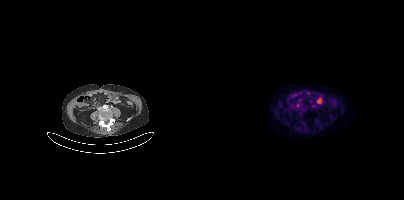
Findings: Coordinates are pixels of the whole 404×200 image, on the PET (right) panel. (showing 1 of 2 foci) Small PSMA-avid focus (2 to 4 PET voxels across) near (center x, center y): (313, 105).
- Left: CT. Right: PSMA PET, same axial level, 18F tracer